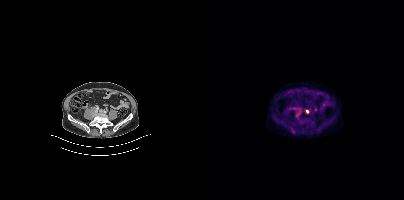
Findings: Coordinates are pixels of the whole 404×200 image, on the PET (right) panel. Small PSMA-avid foci (2 to 4 PET voxels across) near (center x, center y): (307, 111) | (293, 131).
- Two-panel axial: CT | PSMA PET, 18F tracer